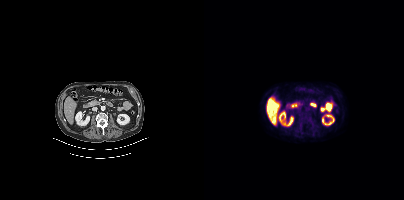
Left: CT. Right: PSMA PET, same axial level, [18F]PSMA-1007 tracer. Slice 175 of 429. PET matrix 200×200, 4.1 mm in-plane voxel size. No PSMA-avid tumor lesions on this slice.